Paired axial CT (left) and PSMA PET (right), 18F-PSMA tracer. Acquired on Siemens Biograph mCT Flow 20.
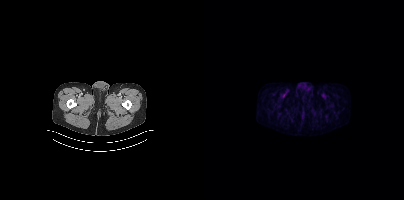
No tumor lesions annotated on this slice.